modality: PSMA PET/CT | tracer: 68Ga | view: axial | PET matrix: 168×168
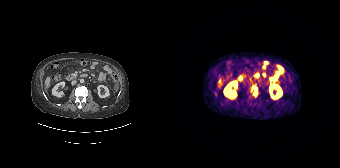
Coordinates are pixels of the whole 340×168 image, on the PET (right) panel. PSMA-avid tumor lesion bounding box (x0, y0)-(x1, y1): (252, 86)-(257, 95).